- Two-panel axial: CT | PSMA PET, 68Ga-PSMA tracer
- slice position z = -1256 mm
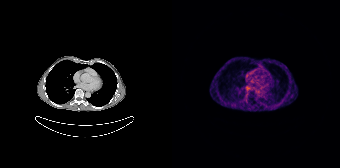
Findings: This slice has no annotated PSMA-avid lesion.